Two-panel axial: CT | PSMA PET, 18F tracer. Acquired on Siemens Biograph mCT Flow 20.
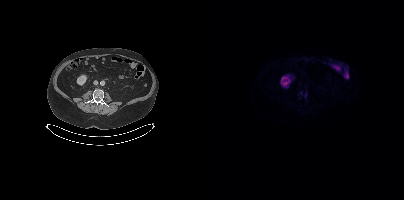
No tumor lesions annotated on this slice.